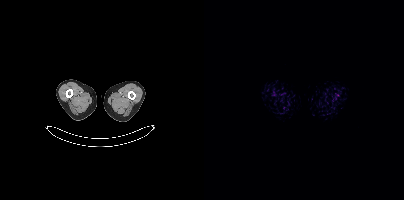
- Left: CT. Right: PSMA PET, same axial level, 18F tracer
- acquired on Siemens Biograph mCT Flow 20
- slice position z = -1602 mm
- PET matrix 200×200, 4.1 mm in-plane voxel size
Findings: This slice has no annotated PSMA-avid lesion.